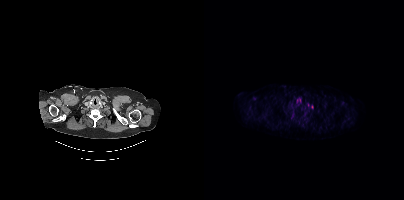
Coordinates are pixels of the whole 404×200 image, on the PET (right) panel. (showing 1 of 2 foci) Small PSMA-avid focus (2 to 4 PET voxels across) near (center x, center y): (312, 106).
modality: PSMA PET/CT | tracer: 18F | view: axial | PET matrix: 200×200